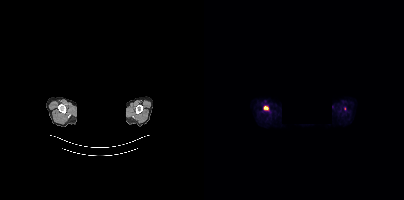
Left: CT. Right: PSMA PET, same axial level, 18F-PSMA tracer. Slice position z = -368 mm. PET matrix 200×200, 4.1 mm in-plane voxel size. A rectangular block over the head has been blanked out for de-identification. Coordinates are pixels of the whole 404×200 image, on the PET (right) panel. PSMA-avid tumor lesion bounding box (x1, y1, x2, y2): x1=263 y1=105 x2=268 y2=110.